modality: PSMA PET/CT | tracer: [18F]PSMA-1007 | view: axial
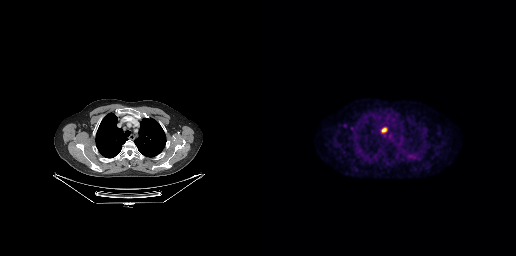
Coordinates are pixels of the whole 516×256 image, on the PET (right) panel. PSMA-avid tumor lesion bounding box (x0,y0,x1,y1): [382,128,386,132].